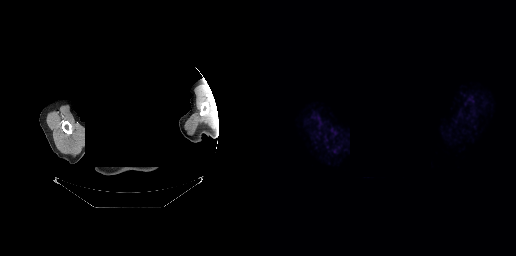
An anonymization step blacked out a rectangle over the head in this scan. Left: CT. Right: PSMA PET, same axial level, 68Ga tracer. No PSMA-avid tumor lesions on this slice.